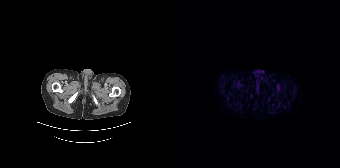
No PSMA-avid tumor lesions on this slice.